modality: PSMA PET/CT | tracer: [18F]PSMA-1007 | view: axial | PET matrix: 200×200
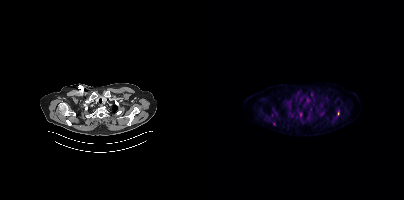
Coordinates are pixels of the whole 404×200 image, on the PET (right) panel. (showing 3 of 4 foci) Small PSMA-avid foci (2 to 4 PET voxels across) near (center x, center y): (300, 114); (322, 114); (338, 113).